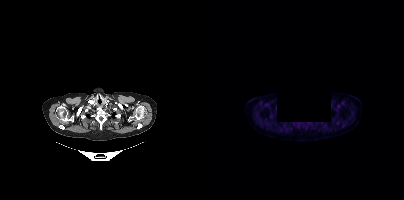
A block of pixels was blacked out before release to protect privacy. Two-panel axial: CT | PSMA PET, 18F tracer. PET matrix 200×200, 4.1 mm in-plane voxel size. No tumor lesions annotated on this slice.